Two-panel axial: CT | PSMA PET, 68Ga-PSMA tracer. Acquired on Siemens Biograph 64-4R TruePoint. PET matrix 168×168, 4.1 mm in-plane voxel size.
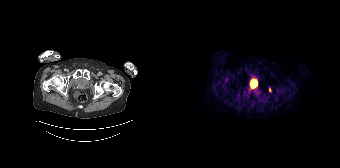
Coordinates are pixels of the whole 340×168 image, on the PET (right) panel. PSMA-avid tumor lesion bounding box (x0, y0)-(x1, y1): (269, 88)-(271, 92).